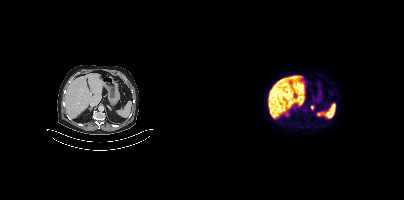
modality: PSMA PET/CT | tracer: 18F-PSMA | view: axial
Coordinates are pixels of the whole 404×200 image, on the PET (right) panel. PSMA-avid tumor lesion bounding box (x0, y0)-(x1, y1): (311, 105)-(313, 109).